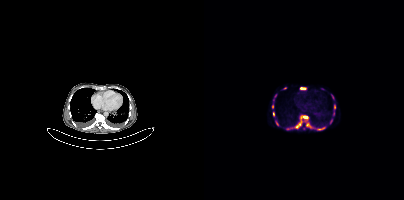
Coordinates are pixels of the whole 404×200 image, on the PET (right) panel. (showing 10 of 13 foci) PSMA-avid tumor lesion bounding boxes (x0, y0)-(x1, y1): (295, 115)-(308, 128) | (306, 123)-(310, 127) | (300, 87)-(305, 89) | (317, 127)-(324, 130). Small PSMA-avid foci (2 to 4 PET voxels across) near (center x, center y): (334, 106) | (272, 107) | (331, 121) | (288, 128) | (273, 114) | (277, 124).
modality: PSMA PET/CT | tracer: [68Ga]Ga-PSMA-11 | view: axial